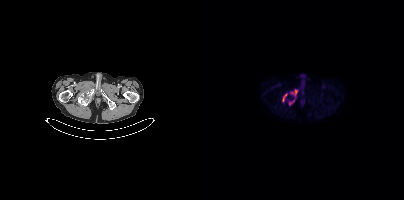
Findings: Coordinates are pixels of the whole 404×200 image, on the PET (right) panel. PSMA-avid tumor lesion bounding boxes (x0,y0,x1,y1): [289,90,297,105] [283,94,286,101].
Technique: Two-panel axial: CT | PSMA PET, [18F]PSMA-1007 tracer. PET matrix 200×200, 4.1 mm in-plane voxel size.